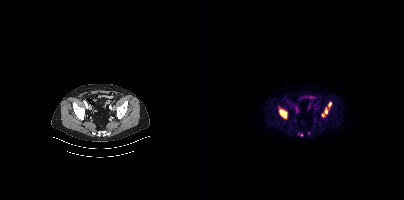
Coordinates are pixels of the whole 404×200 image, on the PET (right) panel. PSMA-avid tumor lesion bounding boxes (x0, y0)-(x1, y1): (279, 109)-(287, 118) / (322, 107)-(328, 116) / (328, 102)-(331, 108) / (298, 134)-(302, 135).